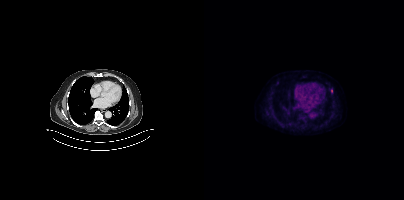
Coordinates are pixels of the whole 404×200 image, on the PET (right) panel. Small PSMA-avid focus (2 to 4 PET voxels across) near (center x, center y): (331, 90).